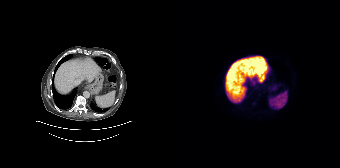
Negative for PSMA-avid disease on this slice.